modality: PSMA PET/CT | tracer: 68Ga-PSMA | view: axial | PET matrix: 168×168
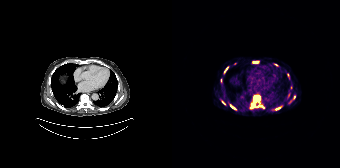
Coordinates are pixels of the whole 340×168 image, on the PET (right) panel. (showing 12 of 13 foci) PSMA-avid tumor lesion bounding boxes (x0, y0)-(x1, y1): (257, 102)-(264, 108) / (254, 95)-(259, 99) / (250, 103)-(255, 108) / (230, 104)-(235, 109) / (275, 108)-(279, 110) / (253, 61)-(258, 62) / (274, 64)-(278, 66) / (225, 67)-(227, 71). Small PSMA-avid foci (2 to 4 PET voxels across) near (center x, center y): (221, 80) / (223, 102) / (287, 74) / (294, 97).